Left: CT. Right: PSMA PET, same axial level, [18F]PSMA-1007 tracer. Acquired on Siemens Biograph mCT Flow 20.
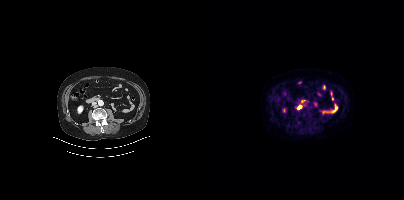
Coordinates are pixels of the whole 404×200 image, on the PET (right) panel. Small PSMA-avid focus (2 to 4 PET voxels across) near (center x, center y): (299, 106).